- Left: CT. Right: PSMA PET, same axial level, [18F]PSMA-1007 tracer
- PET matrix 200×200, 4.1 mm in-plane voxel size
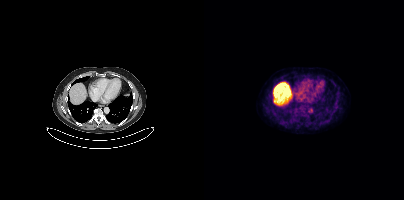
Findings: No tumor lesions annotated on this slice.